Technique: Left: CT. Right: PSMA PET, same axial level, 18F tracer. acquired on Siemens Biograph mCT Flow 20. slice position z = 396 mm. PET matrix 200×200, 4.1 mm in-plane voxel size.
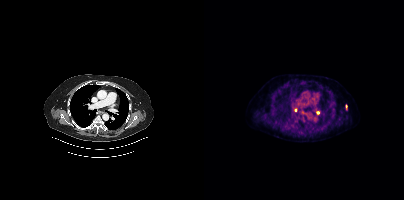
Findings: Coordinates are pixels of the whole 404×200 image, on the PET (right) panel. (showing 2 of 3 foci) Small PSMA-avid foci (2 to 4 PET voxels across) near (center x, center y): (295, 110); (318, 112).